- Paired axial CT (left) and PSMA PET (right), 18F-PSMA tracer
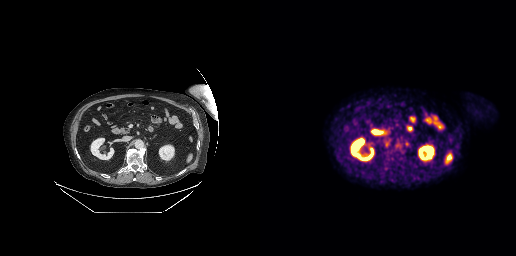
Findings: Only PSMA-avid lesion pieces thinner than 2 PET voxels on this slice (not listed).